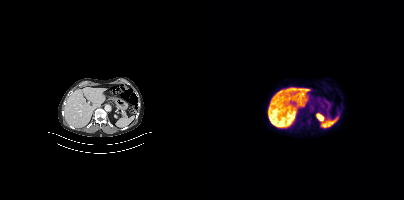
This slice has no annotated PSMA-avid lesion.